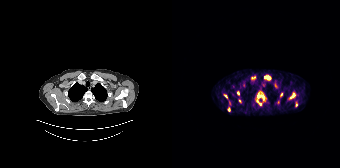
Coordinates are pixels of the whole 340×168 image, on the PET (right) panel. (showing 12 of 15 foci) PSMA-avid tumor lesion bounding boxes (x1, y1, x2, y2): x1=257 y1=92 x2=264 y2=102 | x1=264 y1=75 x2=270 y2=79 | x1=289 y1=93 x2=295 y2=99 | x1=274 y1=81 x2=278 y2=88 | x1=237 y1=91 x2=239 y2=95 | x1=224 y1=94 x2=227 y2=98 | x1=295 y1=102 x2=297 y2=106. Small PSMA-avid foci (2 to 4 PET voxels across) near (center x, center y): (253, 77) | (229, 109) | (281, 94) | (240, 101) | (260, 104).